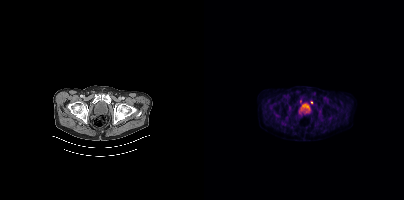
Coordinates are pixels of the whole 404×200 image, on the PET (right) panel. PSMA-avid tumor lesion bounding boxes:
| # | x0 | y0 | x1 | y1 |
|---|---|---|---|---|
| 1 | 300 | 99 | 301 | 103 |
Small PSMA-avid focus (2 to 4 PET voxels across) near (center x, center y): (311, 102).
Paired axial CT (left) and PSMA PET (right), 18F-PSMA tracer. Acquired on Siemens Biograph mCT Flow 20. PET matrix 200×200, 4.1 mm in-plane voxel size.